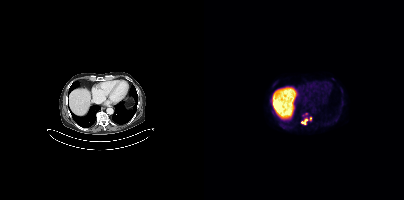
Technique: Two-panel axial: CT | PSMA PET, 18F-PSMA tracer. acquired on Siemens Biograph mCT Flow 20. PET matrix 200×200, 4.1 mm in-plane voxel size.
Findings: Coordinates are pixels of the whole 404×200 image, on the PET (right) panel. Small PSMA-avid foci (2 to 4 PET voxels across) near (center x, center y): (304, 115) | (309, 118) | (303, 123) | (332, 78) | (305, 119) | (281, 125).